Left: CT. Right: PSMA PET, same axial level, 18F-PSMA tracer. Acquired on Siemens Biograph 64-4R TruePoint. PET matrix 168×168, 4.1 mm in-plane voxel size.
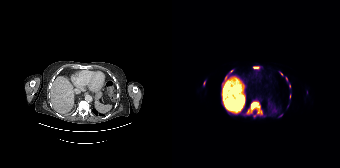
Coordinates are pixels of the whole 340×168 image, on the PET (right) panel. PSMA-avid tumor lesion bounding boxes (partial; 2 more foci not listed):
| # | x0 | y0 | x1 | y1 |
|---|---|---|---|---|
| 1 | 246 | 101 | 262 | 115 |
| 2 | 253 | 66 | 259 | 68 |
Small PSMA-avid foci (2 to 4 PET voxels across) near (center x, center y): (231, 71); (286, 78); (204, 82); (289, 86); (281, 74); (254, 115); (226, 75).